modality: PSMA PET/CT | tracer: [18F]PSMA-1007 | view: axial | redaction: privacy mask over head
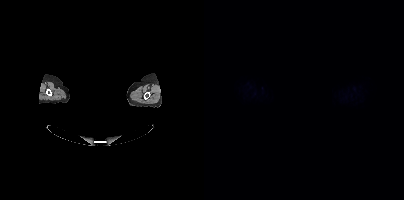
No tumor lesions annotated on this slice.